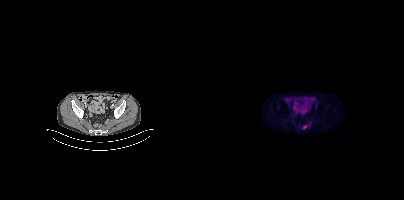
Left: CT. Right: PSMA PET, same axial level, [18F]PSMA-1007 tracer. Acquired on Siemens Biograph mCT Flow 20. PET matrix 200×200, 4.1 mm in-plane voxel size.
Coordinates are pixels of the whole 404×200 image, on the PET (right) panel. PSMA-avid tumor lesion bounding boxes:
| # | x0 | y0 | x1 | y1 |
|---|---|---|---|---|
| 1 | 302 | 125 | 307 | 129 |